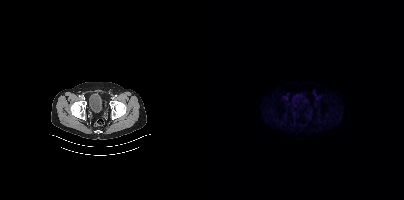
No tumor lesions annotated on this slice. Two-panel axial: CT | PSMA PET, 18F tracer. Slice 72 of 425.